- Two-panel axial: CT | PSMA PET, 68Ga-PSMA tracer
- acquired on Siemens Biograph 64-4R TruePoint
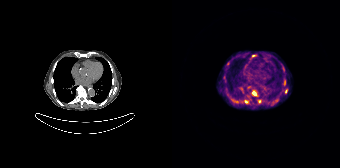
Findings: Coordinates are pixels of the whole 340×168 image, on the PET (right) panel. PSMA-avid tumor lesion bounding boxes (x0,y0,x1,y1): [252,91,256,95] [283,80,285,85]. Small PSMA-avid foci (2 to 4 PET voxels across) near (center x, center y): (286, 90) (253, 55) (228, 63) (258, 100) (283, 68) (224, 76) (245, 101) (241, 88).